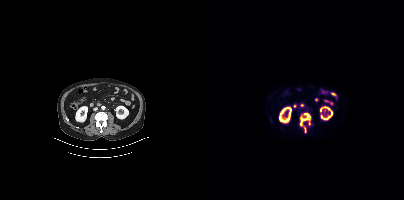
Left: CT. Right: PSMA PET, same axial level, 18F-PSMA tracer. Slice 137 of 367. PET matrix 200×200, 4.1 mm in-plane voxel size.
Coordinates are pixels of the whole 404×200 image, on the PET (right) panel. PSMA-avid tumor lesion bounding boxes:
| # | x0 | y0 | x1 | y1 |
|---|---|---|---|---|
| 1 | 300 | 113 | 310 | 125 |
| 2 | 304 | 127 | 305 | 132 |
Small PSMA-avid focus (2 to 4 PET voxels across) near (center x, center y): (309, 123).